Two-panel axial: CT | PSMA PET, 18F-PSMA tracer.
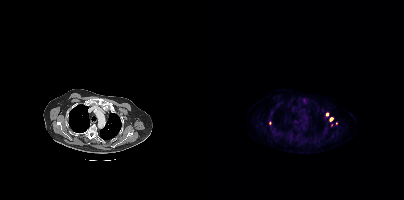
Coordinates are pixels of the whole 404×200 image, on the PET (right) panel. (showing 3 of 4 foci) Small PSMA-avid foci (2 to 4 PET voxels across) near (center x, center y): (331, 119) (327, 114) (269, 123).